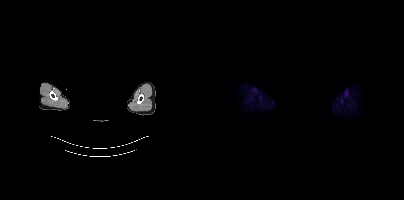
{"modality":"PSMA PET/CT","view":"axial","tracer":"18F","image_size":[404,200],"boxes_on":"pet_panel","coord_format":"x0,y0,x1,y1","deidentification":"head region blacked out before release","psma_avid_lesions":false}